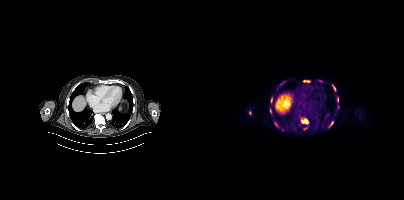
Two-panel axial: CT | PSMA PET, 18F-PSMA tracer. PET matrix 200×200, 4.1 mm in-plane voxel size.
Coordinates are pixels of the whole 404×200 image, on the PET (right) panel. PSMA-avid tumor lesion bounding boxes (partial; 1 more focus not listed):
| # | x0 | y0 | x1 | y1 |
|---|---|---|---|---|
| 1 | 301 | 119 | 308 | 123 |
| 2 | 303 | 80 | 310 | 82 |
| 3 | 271 | 97 | 272 | 102 |
| 4 | 318 | 80 | 322 | 82 |
| 5 | 332 | 85 | 335 | 91 |
| 6 | 280 | 81 | 284 | 84 |
| 7 | 270 | 109 | 271 | 113 |
Small PSMA-avid foci (2 to 4 PET voxels across) near (center x, center y): (250, 112); (305, 128); (337, 99); (331, 123); (276, 124).